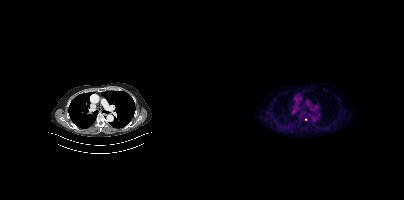
{"image_size":[404,200],"boxes_on":"pet_panel","coord_format":"x0,y0,x1,y1","lesion_bboxes":[],"small_foci_centers":[[305,119]],"modality":"PSMA PET/CT","view":"axial","tracer":"18F"}